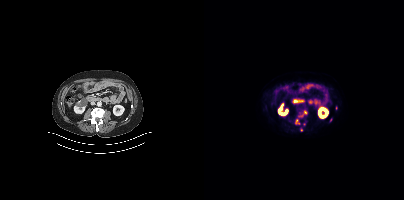
Coordinates are pixels of the whole 404×200 image, on the PET (right) panel. (showing 2 of 4 foci) Small PSMA-avid foci (2 to 4 PET voxels across) near (center x, center y): (301, 130); (305, 112).